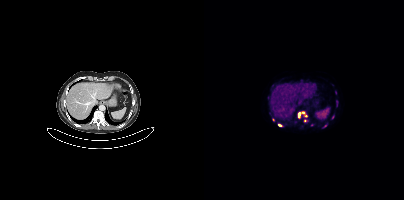
{"modality":"PSMA PET/CT","view":"axial","tracer":"68Ga","image_size":[404,200],"boxes_on":"pet_panel","coord_format":"x0,y0,x1,y1","partial":true,"lesion_bboxes":[[302,111,307,116],[298,113,300,117],[336,102,337,106]],"small_foci_centers":[[279,125],[335,92],[305,120],[325,126],[332,117],[273,119],[311,124]]}